- Two-panel axial: CT | PSMA PET, [68Ga]Ga-PSMA-11 tracer
- acquired on Siemens Biograph 64-4R TruePoint
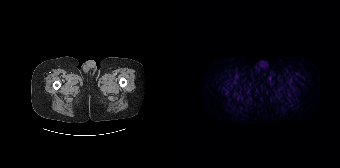
Findings: No tumor lesions annotated on this slice.